modality: PSMA PET/CT | tracer: 18F-PSMA | view: axial | PET matrix: 200×200 | redaction: region redacted
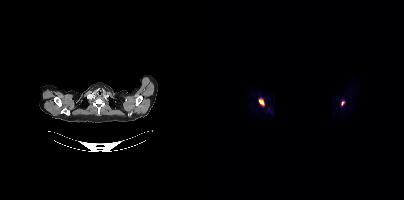
Coordinates are pixels of the whole 404×200 image, on the PET (right) panel. PSMA-avid tumor lesion bounding boxes (x0,y0,x1,y1): [259,98,264,106] [341,101,344,105].